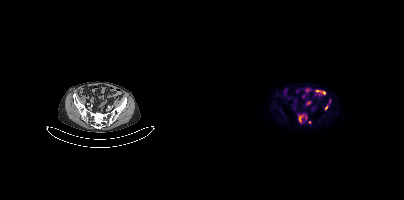
Technique: Paired axial CT (left) and PSMA PET (right), [18F]PSMA-1007 tracer. PET matrix 200×200, 4.1 mm in-plane voxel size.
Findings: Coordinates are pixels of the whole 404×200 image, on the PET (right) panel. (showing 2 of 4 foci) PSMA-avid tumor lesion bounding box (x0,y0,x1,y1): [298,115,306,123]. Small PSMA-avid focus (2 to 4 PET voxels across) near (center x, center y): (326, 106).